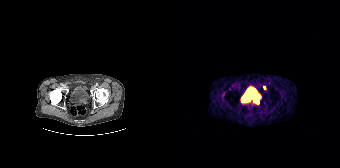
{"image_size":[340,168],"boxes_on":"pet_panel","coord_format":"x0,y0,x1,y1","lesion_bboxes":[[254,98,258,104]],"small_foci_centers":[[264,87]],"modality":"PSMA PET/CT","view":"axial","tracer":"68Ga"}